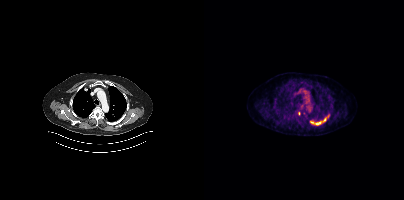
Findings: Coordinates are pixels of the whole 404×200 image, on the PET (right) panel. PSMA-avid tumor lesion bounding box (x0,y0,x1,y1): [310,114,329,125]. Small PSMA-avid focus (2 to 4 PET voxels across) near (center x, center y): (298, 113).
- Paired axial CT (left) and PSMA PET (right), [18F]PSMA-1007 tracer
- slice 330 of 429